Two-panel axial: CT | PSMA PET, 18F tracer. Slice position z = -625 mm.
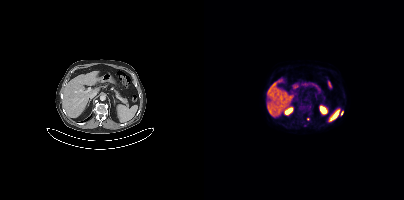
Coordinates are pixels of the whole 404×200 image, on the PET (right) panel. Small PSMA-avid foci (2 to 4 PET voxels across) near (center x, center y): (308, 119) / (341, 113).